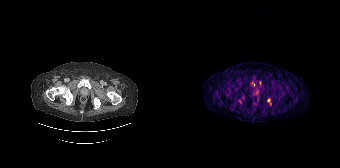
{"modality":"PSMA PET/CT","view":"axial","tracer":"68Ga-PSMA","image_size":[340,168],"boxes_on":"pet_panel","coord_format":"x0,y0,x1,y1","partial":true,"lesion_bboxes":[],"small_foci_centers":[[268,100],[259,82]]}